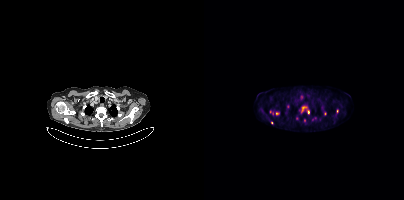
{"image_size":[404,200],"boxes_on":"pet_panel","coord_format":"x0,y0,x1,y1","partial":true,"lesion_bboxes":[],"small_foci_centers":[[277,113],[308,111],[288,106],[337,111],[271,122],[302,109]],"modality":"PSMA PET/CT","view":"axial","tracer":"[18F]PSMA-1007"}